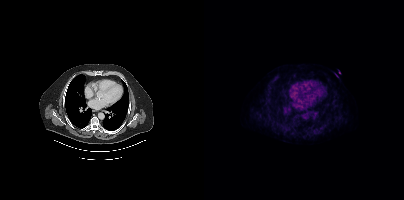
Findings: Negative for PSMA-avid disease on this slice.
Technique: Left: CT. Right: PSMA PET, same axial level, 18F tracer. slice 294 of 435.